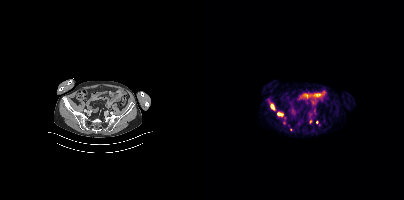
Coordinates are pixels of the whole 404×200 image, on the PET (right) panel. PSMA-avid tumor lesion bounding boxes (x0, y0)-(x1, y1): (270, 104)-(274, 110) / (277, 112)-(283, 116). Small PSMA-avid foci (2 to 4 PET voxels across) near (center x, center y): (316, 122) / (290, 129).